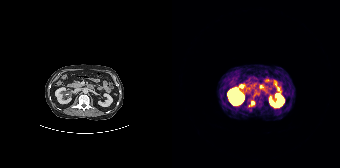
{"modality":"PSMA PET/CT","view":"axial","tracer":"[68Ga]Ga-PSMA-11","image_size":[340,168],"boxes_on":"pet_panel","coord_format":"x0,y0,x1,y1","lesion_bboxes":[[251,101,254,105]]}